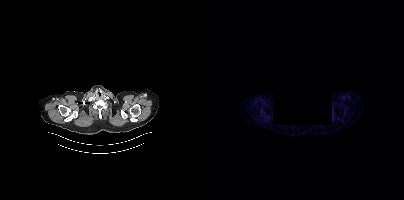
Technique: Two-panel axial: CT | PSMA PET, 68Ga-PSMA tracer. PET matrix 200×200, 4.1 mm in-plane voxel size.
Note: An anonymization step blacked out a rectangle in this scan.
Findings: This slice has no annotated PSMA-avid lesion.